Two-panel axial: CT | PSMA PET, [68Ga]Ga-PSMA-11 tracer. Slice 359 of 407. PET matrix 200×200, 4.1 mm in-plane voxel size. A rectangular block over the head has been blanked out for de-identification.
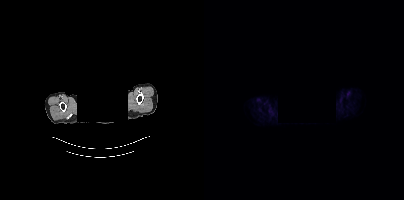
Negative for PSMA-avid disease on this slice.